modality: PSMA PET/CT | tracer: 18F | view: axial
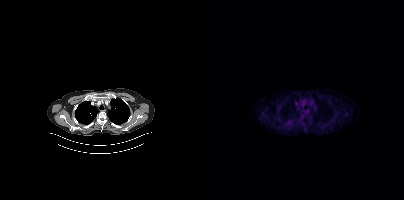
Negative for PSMA-avid disease on this slice.